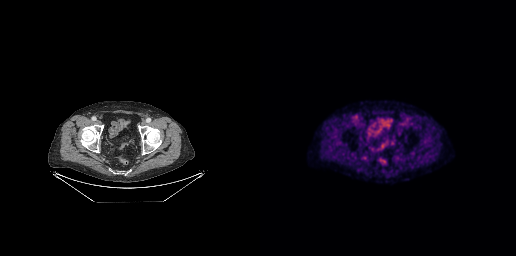
- Two-panel axial: CT | PSMA PET, 18F-PSMA tracer
- PET matrix 256×256, 2.7 mm in-plane voxel size
Findings: Negative for PSMA-avid disease on this slice.